Technique: Two-panel axial: CT | PSMA PET, [18F]PSMA-1007 tracer. acquired on Siemens Biograph mCT Flow 20.
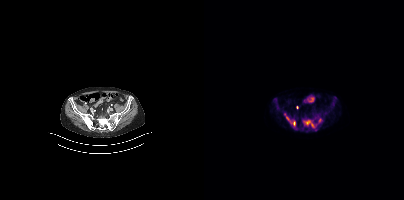
Findings: Coordinates are pixels of the whole 404×200 image, on the PET (right) panel. (showing 5 of 6 foci) PSMA-avid tumor lesion bounding boxes (x1, y1, x2, y2): x1=303 y1=120 x2=315 y2=128; x1=274 y1=99 x2=278 y2=107; x1=317 y1=118 x2=322 y2=123; x1=286 y1=115 x2=291 y2=123; x1=293 y1=121 x2=295 y2=125.